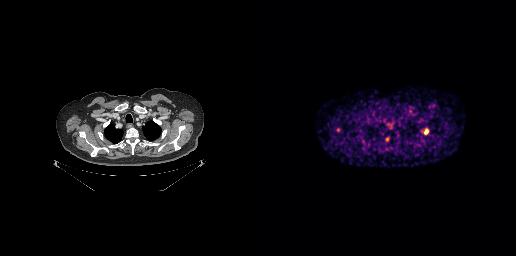
Paired axial CT (left) and PSMA PET (right), 68Ga-PSMA tracer. PET matrix 256×256, 2.7 mm in-plane voxel size. Coordinates are pixels of the whole 516×256 image, on the PET (right) panel. PSMA-avid tumor lesion bounding box (x1, y1, x2, y2): x1=424 y1=129 x2=428 y2=134.